- Paired axial CT (left) and PSMA PET (right), 18F-PSMA tracer
- PET matrix 256×256, 2.7 mm in-plane voxel size
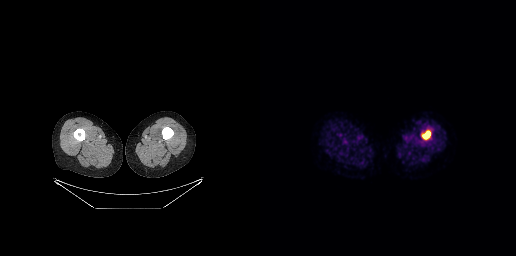
Findings: Coordinates are pixels of the whole 516×256 image, on the PET (right) panel. PSMA-avid tumor lesion bounding box (x0,y0,x1,y1): [423,131,430,138].